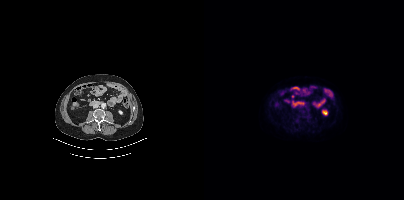
Paired axial CT (left) and PSMA PET (right), [18F]PSMA-1007 tracer. No tumor lesions annotated on this slice.